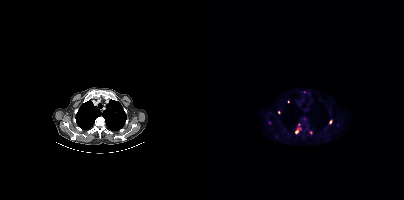
Findings: Coordinates are pixels of the whole 404×200 image, on the PET (right) panel. (showing 5 of 9 foci) PSMA-avid tumor lesion bounding box (x1, y1, x2, y2): x1=295 y1=128 x2=298 y2=133. Small PSMA-avid foci (2 to 4 PET voxels across) near (center x, center y): (330, 121) | (310, 132) | (304, 91) | (278, 112).
- Two-panel axial: CT | PSMA PET, 18F tracer
- acquired on Siemens Biograph mCT Flow 20
- slice position z = 107 mm
- PET matrix 200×200, 4.1 mm in-plane voxel size